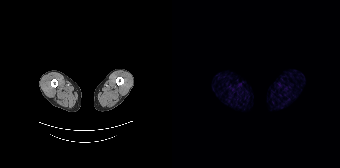
No tumor lesions annotated on this slice.